Two-panel axial: CT | PSMA PET, [18F]PSMA-1007 tracer. Acquired on Siemens Biograph mCT Flow 20.
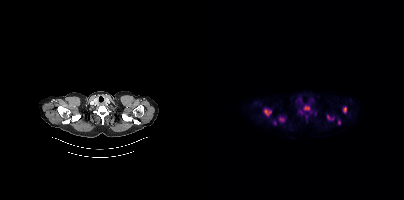
Coordinates are pixels of the whole 404×200 image, on the PET (right) panel. PSMA-avid tumor lesion bounding boxes (partial; 1 more focus not listed):
| # | x0 | y0 | x1 | y1 |
|---|---|---|---|---|
| 1 | 264 | 108 | 271 | 115 |
| 2 | 305 | 114 | 308 | 122 |
| 3 | 279 | 117 | 283 | 122 |
| 4 | 304 | 106 | 309 | 110 |
| 5 | 343 | 107 | 346 | 112 |
Small PSMA-avid foci (2 to 4 PET voxels across) near (center x, center y): (300, 111); (339, 122); (311, 111); (328, 116); (274, 122).